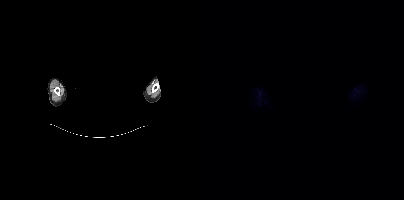
Technique: Two-panel axial: CT | PSMA PET, 18F tracer.
Note: De-identified by setting a box covering the face to black before release.
Findings: No tumor lesions annotated on this slice.